Paired axial CT (left) and PSMA PET (right), 18F tracer. Acquired on GE Discovery 690. Slice position z = -155 mm.
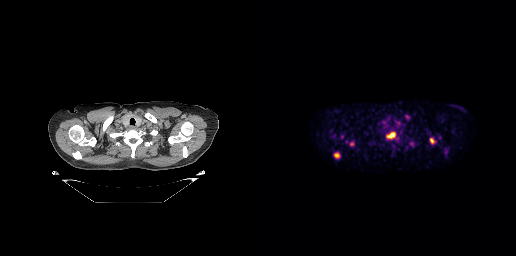
Coordinates are pixels of the whole 516×256 image, on the PET (right) panel. PSMA-avid tumor lesion bounding boxes (partial; 2 more foci not listed):
| # | x0 | y0 | x1 | y1 |
|---|---|---|---|---|
| 1 | 386 | 131 | 396 | 139 |
| 2 | 333 | 152 | 340 | 158 |
| 3 | 429 | 137 | 435 | 144 |
| 4 | 350 | 142 | 354 | 145 |
Small PSMA-avid focus (2 to 4 PET voxels across) near (center x, center y): (407, 116).